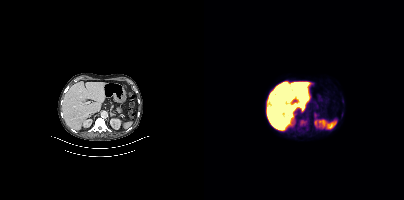
{"modality":"PSMA PET/CT","view":"axial","tracer":"18F-PSMA","image_size":[404,200],"boxes_on":"pet_panel","coord_format":"x0,y0,x1,y1","partial":true,"lesion_bboxes":[[300,121,307,126],[342,98,343,103]]}